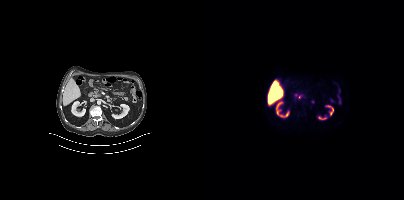
No PSMA-avid tumor lesions on this slice.